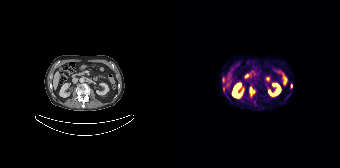
Technique: Left: CT. Right: PSMA PET, same axial level, 68Ga-PSMA tracer. acquired on Siemens Biograph 64-4R TruePoint.
Findings: Coordinates are pixels of the whole 340×168 image, on the PET (right) panel. PSMA-avid tumor lesion bounding boxes (x1, y1, x2, y2): x1=250 y1=89 x2=252 y2=95; x1=222 y1=78 x2=224 y2=82. Small PSMA-avid foci (2 to 4 PET voxels across) near (center x, center y): (291, 85); (223, 88); (253, 91).